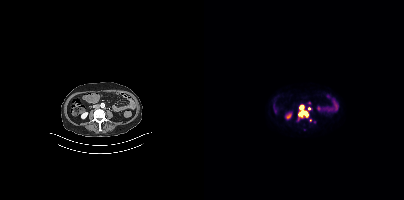
Findings: Coordinates are pixels of the whole 404×200 image, on the PET (right) panel. (showing 2 of 3 foci) PSMA-avid tumor lesion bounding box (x0,y0,x1,y1): [298,106,308,117]. Small PSMA-avid focus (2 to 4 PET voxels across) near (center x, center y): (309, 108).
Technique: Left: CT. Right: PSMA PET, same axial level, 18F tracer. acquired on Siemens Biograph mCT Flow 20. slice 147 of 403. PET matrix 200×200, 4.1 mm in-plane voxel size.